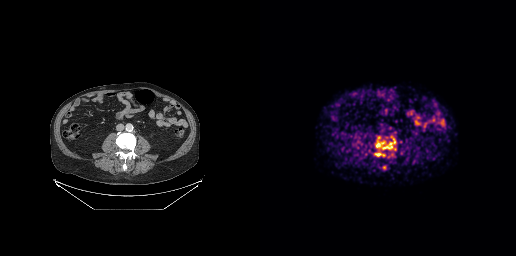
{"modality":"PSMA PET/CT","view":"axial","tracer":"68Ga","image_size":[516,256],"boxes_on":"pet_panel","coord_format":"x0,y0,x1,y1","partial":true,"lesion_bboxes":[[376,138,395,149],[376,153,384,155]],"small_foci_centers":[[384,167],[378,137],[394,148]]}